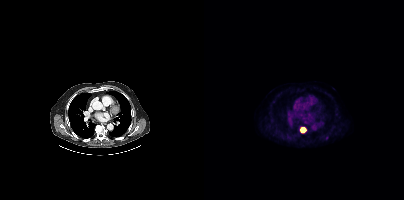
Coordinates are pixels of the whole 404×200 image, on the PET (right) panel. PSMA-avid tumor lesion bounding box (x0,y0,x1,y1): [300,127,306,132]. Small PSMA-avid focus (2 to 4 PET voxels across) near (center x, center y): (326, 137).